Technique: Paired axial CT (left) and PSMA PET (right), [18F]PSMA-1007 tracer. slice 37 of 263.
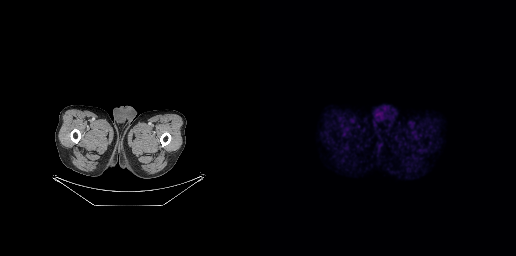
Findings: Negative for PSMA-avid disease on this slice.